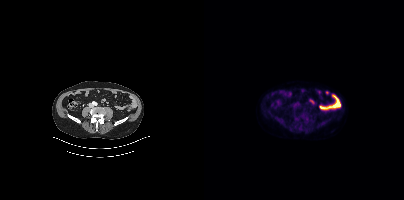
Findings: Only PSMA-avid lesion pieces thinner than 2 PET voxels on this slice (not listed).
Technique: Left: CT. Right: PSMA PET, same axial level, 18F-PSMA tracer. PET matrix 200×200, 4.1 mm in-plane voxel size.